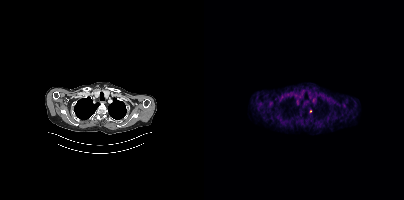
{"modality":"PSMA PET/CT","view":"axial","tracer":"18F-PSMA","image_size":[404,200],"boxes_on":"pet_panel","coord_format":"x0,y0,x1,y1","lesion_bboxes":[],"small_foci_centers":[[310,111]]}